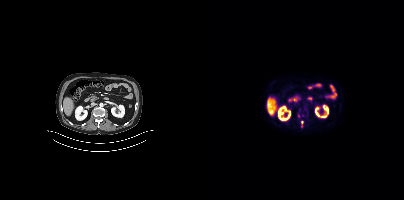
Findings: Coordinates are pixels of the whole 404×200 image, on the PET (right) panel. (showing 1 of 3 foci) Small PSMA-avid focus (2 to 4 PET voxels across) near (center x, center y): (302, 122).
Technique: Two-panel axial: CT | PSMA PET, 18F tracer. PET matrix 200×200, 4.1 mm in-plane voxel size.